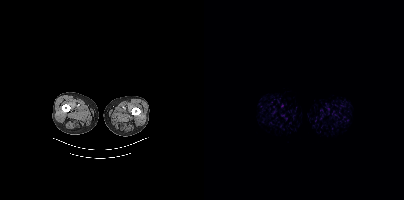
{"modality":"PSMA PET/CT","view":"axial","tracer":"18F-PSMA","image_size":[404,200],"boxes_on":"pet_panel","coord_format":"x0,y0,x1,y1","psma_avid_lesions":false}